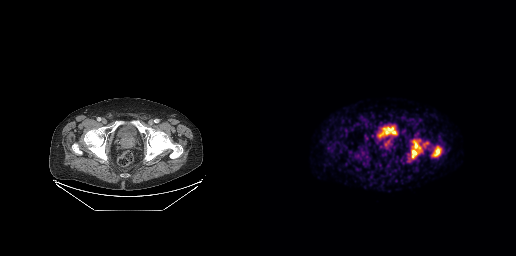
{"image_size":[516,256],"boxes_on":"pet_panel","coord_format":"x0,y0,x1,y1","lesion_bboxes":[[412,140,420,158],[433,147,440,156]],"modality":"PSMA PET/CT","view":"axial","tracer":"68Ga"}